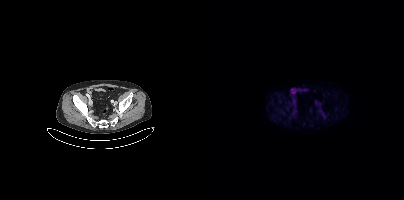
No tumor lesions annotated on this slice.